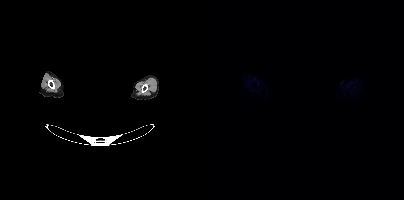
Privacy masking over the head, with the pixels inside a rectangle set to black. Left: CT. Right: PSMA PET, same axial level, 18F-PSMA tracer. Slice position z = -224 mm. This slice has no annotated PSMA-avid lesion.